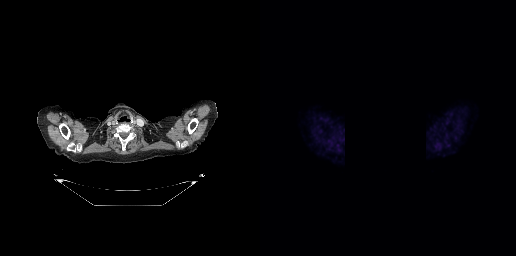
Negative for PSMA-avid disease on this slice.
Any black rectangle here is a de-identification mask.